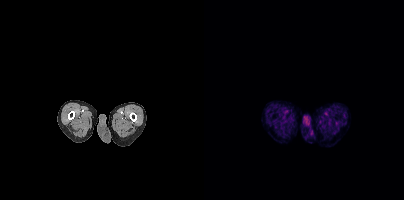
This slice has no annotated PSMA-avid lesion.
modality: PSMA PET/CT | tracer: 18F | view: axial